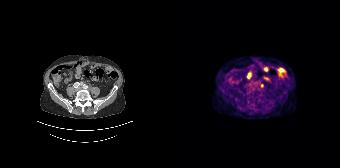
{"modality":"PSMA PET/CT","view":"axial","tracer":"68Ga-PSMA","image_size":[340,168],"boxes_on":"pet_panel","coord_format":"x0,y0,x1,y1","lesion_bboxes":[],"small_foci_centers":[[262,85]]}